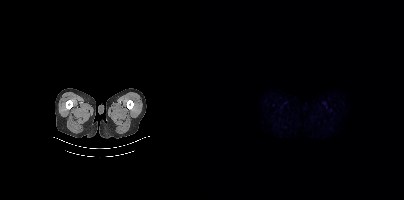
Negative for PSMA-avid disease on this slice.